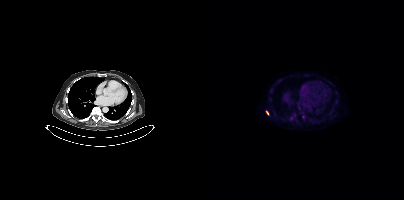
Coordinates are pixels of the whole 404×200 image, on the PET (right) panel. Small PSMA-avid focus (2 to 4 PET voxels across) near (center x, center y): (267, 112).